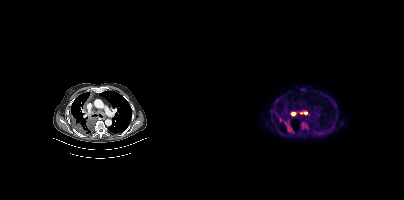
Coordinates are pixels of the whole 404×200 image, on the PET (right) panel. PSMA-avid tumor lesion bounding boxes (x1, y1, x2, y2): x1=279 y1=118 x2=292 y2=132 / x1=301 y1=123 x2=308 y2=129 / x1=299 y1=110 x2=307 y2=114 / x1=291 y1=112 x2=296 y2=115. Paired axial CT (left) and PSMA PET (right), [18F]PSMA-1007 tracer. Acquired on Siemens Biograph mCT Flow 20. PET matrix 200×200, 4.1 mm in-plane voxel size.